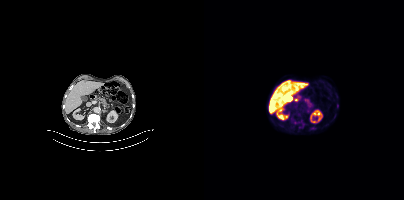
{"modality":"PSMA PET/CT","view":"axial","tracer":"18F-PSMA","image_size":[404,200],"boxes_on":"pet_panel","coord_format":"x0,y0,x1,y1","partial":true,"lesion_bboxes":[]}